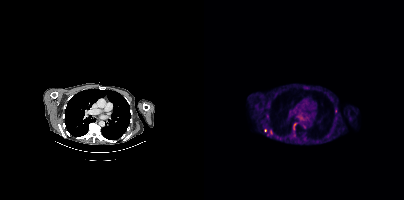
Left: CT. Right: PSMA PET, same axial level, 18F-PSMA tracer. PET matrix 200×200, 4.1 mm in-plane voxel size.
Coordinates are pixels of the whole 404×200 image, on the PET (right) panel. PSMA-avid tumor lesion bounding boxes (partial; 1 more focus not listed):
| # | x0 | y0 | x1 | y1 |
|---|---|---|---|---|
| 1 | 266 | 114 | 268 | 118 |
| 2 | 293 | 123 | 296 | 129 |
Small PSMA-avid foci (2 to 4 PET voxels across) near (center x, center y): (268, 135); (265, 130); (271, 132).